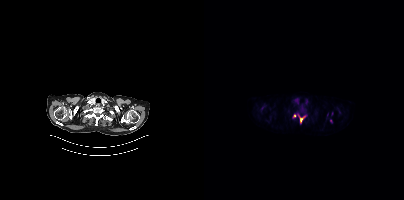
Left: CT. Right: PSMA PET, same axial level, 18F-PSMA tracer. PET matrix 200×200, 4.1 mm in-plane voxel size.
Coordinates are pixels of the whole 404×200 image, on the PET (right) panel. PSMA-avid tumor lesion bounding boxes (partial; 1 more focus not listed):
| # | x0 | y0 | x1 | y1 |
|---|---|---|---|---|
| 1 | 300 | 116 | 304 | 121 |
Small PSMA-avid foci (2 to 4 PET voxels across) near (center x, center y): (294, 115); (298, 114).